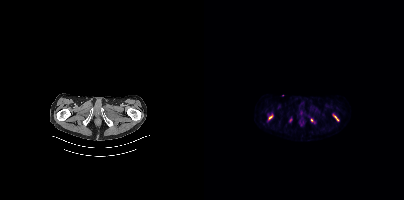
{"image_size":[404,200],"boxes_on":"pet_panel","coord_format":"x0,y0,x1,y1","lesion_bboxes":[[268,114,272,119],[334,116,338,120]],"small_foci_centers":[[312,120]],"modality":"PSMA PET/CT","view":"axial","tracer":"18F-PSMA"}